Paired axial CT (left) and PSMA PET (right), [18F]PSMA-1007 tracer. PET matrix 256×256, 2.7 mm in-plane voxel size.
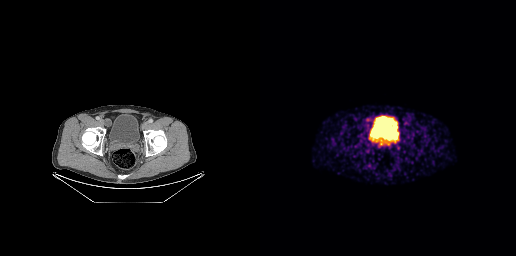
Coordinates are pixels of the whole 516×256 image, on the PET (right) panel. PSMA-avid tumor lesion bounding boxes:
| # | x0 | y0 | x1 | y1 |
|---|---|---|---|---|
| 1 | 373 | 134 | 385 | 145 |